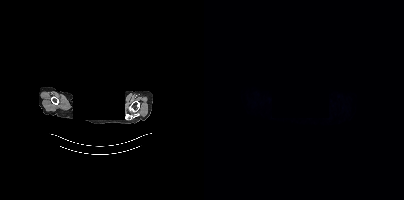
This slice has no annotated PSMA-avid lesion. Facial anatomy redacted by setting a rectangular region of the head to black. Paired axial CT (left) and PSMA PET (right), 18F tracer. Slice position z = -436 mm.